modality: PSMA PET/CT | tracer: 68Ga-PSMA | view: axial | PET matrix: 200×200
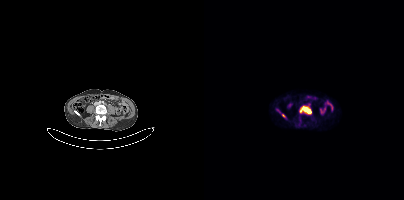
Coordinates are pixels of the whole 404×200 image, on the PET (right) panel. PSMA-avid tumor lesion bounding box (x1, y1, x2, y2): x1=300 y1=106 x2=311 y2=113. Small PSMA-avid foci (2 to 4 PET voxels across) near (center x, center y): (283, 115) | (309, 104).